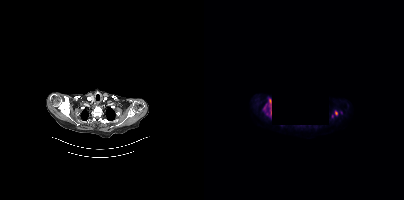
{"modality":"PSMA PET/CT","view":"axial","tracer":"18F","image_size":[404,200],"boxes_on":"pet_panel","coord_format":"x0,y0,x1,y1","lesion_bboxes":[[263,99,271,118],[335,111,337,115]],"small_foci_centers":[[332,116]],"de-identification":"rectangle blanked before release"}